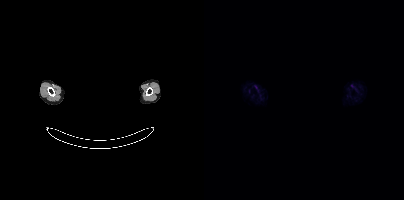
Findings: This slice has no annotated PSMA-avid lesion.
- facial anatomy redacted by setting a rectangular region of the head to black
- Paired axial CT (left) and PSMA PET (right), [18F]PSMA-1007 tracer